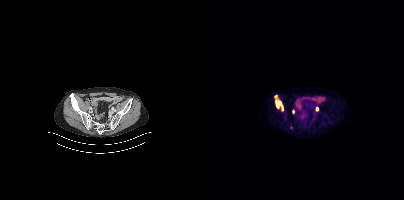
Technique: Two-panel axial: CT | PSMA PET, [18F]PSMA-1007 tracer.
Findings: Coordinates are pixels of the whole 404×200 image, on the PET (right) panel. (showing 3 of 4 foci) PSMA-avid tumor lesion bounding box (x0, y0)-(x1, y1): (275, 96)-(283, 111). Small PSMA-avid foci (2 to 4 PET voxels across) near (center x, center y): (317, 109) | (291, 127).